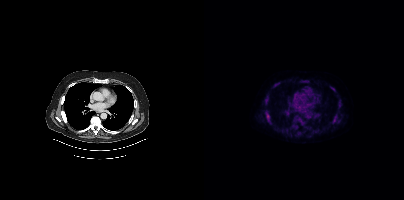
Coordinates are pixels of the whole 404×200 image, on the PET (right) panel. PSMA-avid tumor lesion bounding boxes (x0,y0,x1,y1): [265,110,271,124] [296,118,302,124] [265,95,268,102] [333,115,337,121] [274,82,278,87] [302,80,306,83]. Small PSMA-avid foci (2 to 4 PET voxels across) near (center x, center y): (339, 106) (294, 126) (333, 89) (339, 101).